Left: CT. Right: PSMA PET, same axial level, 18F tracer. Slice position z = -988 mm.
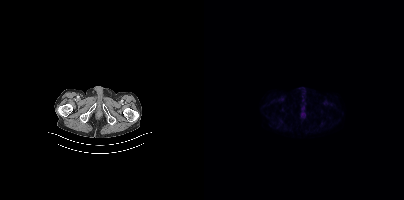
Negative for PSMA-avid disease on this slice.